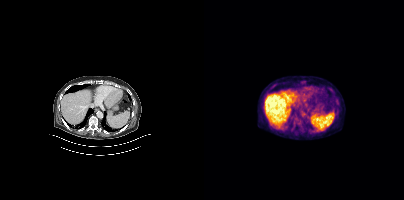
No tumor lesions annotated on this slice.